Two-panel axial: CT | PSMA PET, 68Ga tracer. Slice 46 of 195.
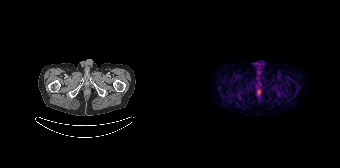
No tumor lesions annotated on this slice.